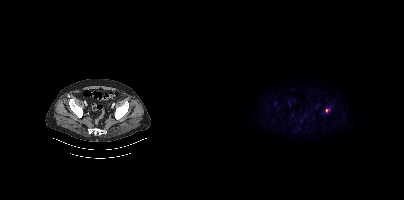
Coordinates are pixels of the whole 404×200 image, on the PET (right) panel. PSMA-avid tumor lesion bounding box (x0,y0,x1,y1): [325,109,329,112].